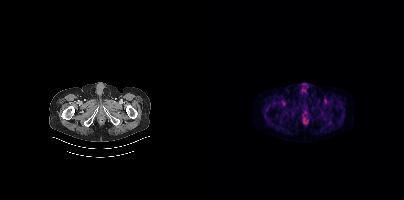
No tumor lesions annotated on this slice.